- Left: CT. Right: PSMA PET, same axial level, [68Ga]Ga-PSMA-11 tracer
- slice 248 of 407
- PET matrix 200×200, 4.1 mm in-plane voxel size
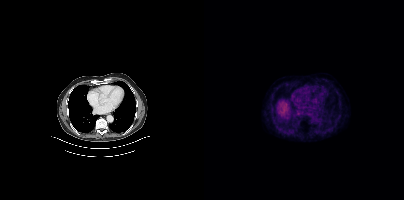
Findings: No tumor lesions annotated on this slice.